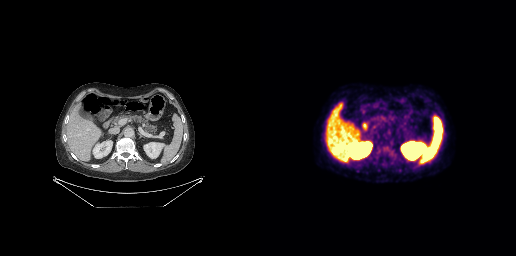
- Left: CT. Right: PSMA PET, same axial level, 18F tracer
Findings: No PSMA-avid tumor lesions on this slice.